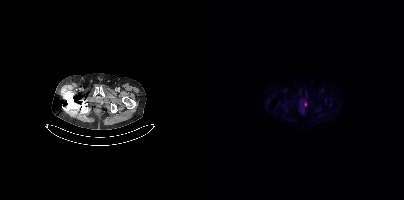
Technique: Left: CT. Right: PSMA PET, same axial level, 18F-PSMA tracer. PET matrix 200×200, 4.1 mm in-plane voxel size.
Findings: Coordinates are pixels of the whole 404×200 image, on the PET (right) panel. PSMA-avid tumor lesion bounding box (x0,y0,x1,y1): [304,102,306,106].